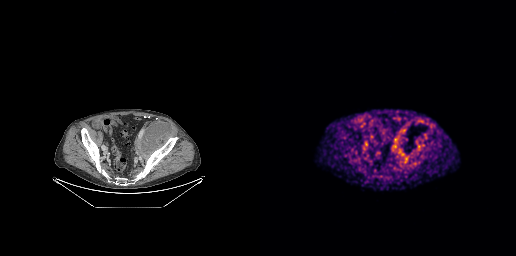
Coordinates are pixels of the whole 516×256 image, on the PET (right) panel. (showing 2 of 3 foci) PSMA-avid tumor lesion bounding boxes (x1, y1, x2, y2): x1=400 y1=151 x2=406 y2=157 / x1=411 y1=150 x2=414 y2=154.